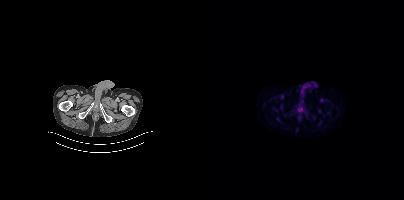
modality: PSMA PET/CT | tracer: 18F-PSMA | view: axial
No PSMA-avid tumor lesions on this slice.